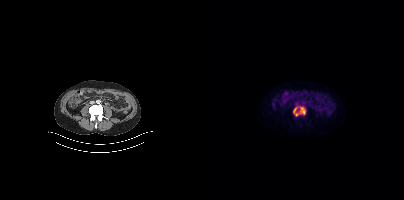
Findings: Coordinates are pixels of the whole 404×200 image, on the PET (right) panel. PSMA-avid tumor lesion bounding box (x0,y0,x1,y1): [293,106,305,116].
Technique: Paired axial CT (left) and PSMA PET (right), 18F-PSMA tracer. slice 159 of 415. PET matrix 200×200, 4.1 mm in-plane voxel size.